- Paired axial CT (left) and PSMA PET (right), [18F]PSMA-1007 tracer
- PET matrix 200×200, 4.1 mm in-plane voxel size
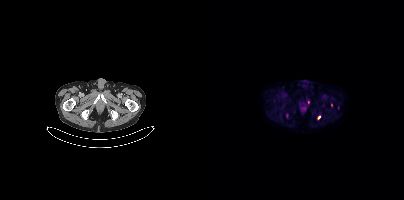
Findings: Coordinates are pixels of the whole 404×200 image, on the PET (right) panel. (showing 3 of 4 foci) Small PSMA-avid foci (2 to 4 PET voxels across) near (center x, center y): (319, 117); (308, 102); (331, 104).